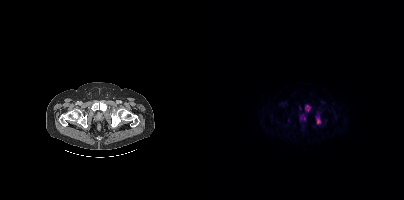
Coordinates are pixels of the whole 404×200 image, on the PET (right) panel. (showing 3 of 4 foci) PSMA-avid tumor lesion bounding boxes (x0,y0,x1,y1): [301,115,305,119] [317,119,320,123] [307,105,310,110].